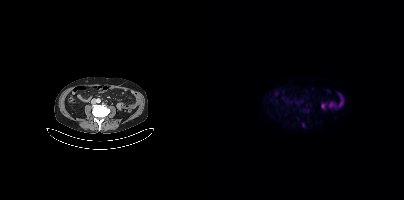
{"modality":"PSMA PET/CT","view":"axial","tracer":"18F-PSMA","image_size":[404,200],"boxes_on":"pet_panel","coord_format":"x0,y0,x1,y1","partial":true,"lesion_bboxes":[]}